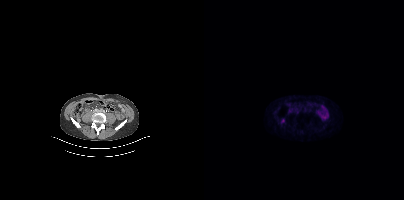
modality: PSMA PET/CT | tracer: [18F]PSMA-1007 | view: axial | PET matrix: 200×200
Coordinates are pixels of the whole 404×200 image, on the PET (right) panel. Small PSMA-avid focus (2 to 4 PET voxels across) near (center x, center y): (282, 120).